Technique: Paired axial CT (left) and PSMA PET (right), 18F tracer.
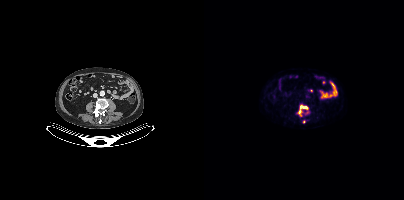
Findings: Coordinates are pixels of the whole 404×200 image, on the PET (right) panel. PSMA-avid tumor lesion bounding box (x0, y0)-(x1, y1): (298, 105)-(307, 116). Small PSMA-avid focus (2 to 4 PET voxels across) near (center x, center y): (303, 121).